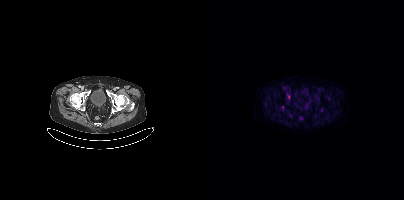
Technique: Paired axial CT (left) and PSMA PET (right), [18F]PSMA-1007 tracer.
Findings: Coordinates are pixels of the whole 404×200 image, on the PET (right) panel. Small PSMA-avid focus (2 to 4 PET voxels across) near (center x, center y): (289, 97).